- Two-panel axial: CT | PSMA PET, [18F]PSMA-1007 tracer
- acquired on Siemens Biograph mCT Flow 20
- slice 410 of 435
- a rectangle over the head was blacked out to remove identifiable facial features
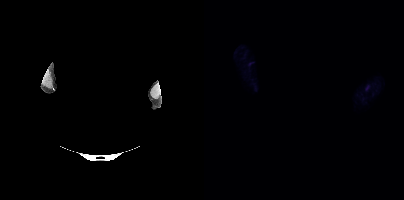
Findings: No PSMA-avid tumor lesions on this slice.